- Left: CT. Right: PSMA PET, same axial level, 18F-PSMA tracer
- slice position z = -148 mm
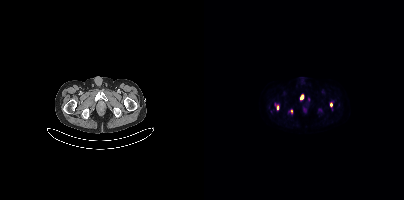
Findings: Coordinates are pixels of the whole 404×200 image, on the PET (right) panel. (showing 4 of 5 foci) PSMA-avid tumor lesion bounding box (x1, y1, x2, y2): x1=300 y1=95 x2=303 y2=99. Small PSMA-avid foci (2 to 4 PET voxels across) near (center x, center y): (277, 107) | (330, 104) | (290, 111).